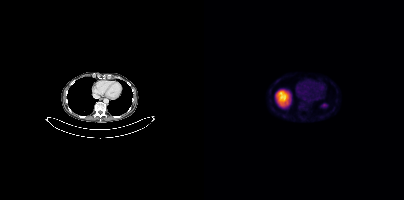
Negative for PSMA-avid disease on this slice.